Two-panel axial: CT | PSMA PET, 18F tracer. Acquired on Siemens Biograph mCT Flow 20. Slice position z = -730 mm.
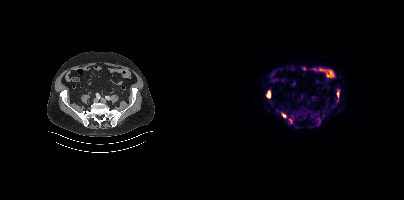
Coordinates are pixels of the whole 404×200 image, on the PET (right) panel. PSMA-avid tumor lesion bounding boxes (x0,y0,x1,y1): [267,92,270,97] [337,90,339,96] [282,113,285,117]. Small PSMA-avid focus (2 to 4 PET voxels across) near (center x, center y): (290, 120).